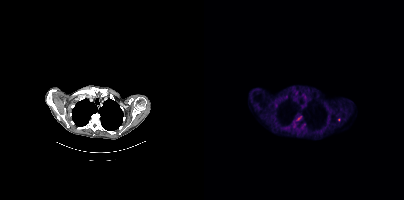
Paired axial CT (left) and PSMA PET (right), 18F tracer.
Coordinates are pixels of the whole 404×200 image, on the PET (right) panel. PSMA-avid tumor lesion bounding boxes:
| # | x0 | y0 | x1 | y1 |
|---|---|---|---|---|
| 1 | 297 | 116 | 301 | 120 |
Small PSMA-avid focus (2 to 4 PET voxels across) near (center x, center y): (339, 119).